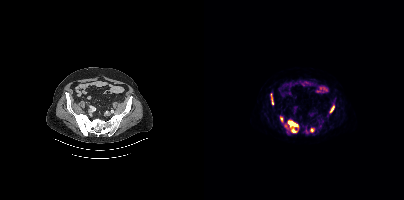
modality: PSMA PET/CT | tracer: [18F]PSMA-1007 | view: axial
Coordinates are pixels of the whole 404×200 image, on the PET (right) panel. PSMA-avid tumor lesion bounding boxes (x1, y1, x2, y2): x1=285 y1=120 x2=298 y2=132 / x1=329 y1=105 x2=334 y2=113 / x1=271 y1=93 x2=273 y2=104 / x1=310 y1=128 x2=314 y2=132 / x1=280 y1=116 x2=283 y2=121.